Left: CT. Right: PSMA PET, same axial level, 18F-PSMA tracer. Slice 242 of 263. PET matrix 256×256, 2.7 mm in-plane voxel size. Head region blanked for anonymization (face removed).
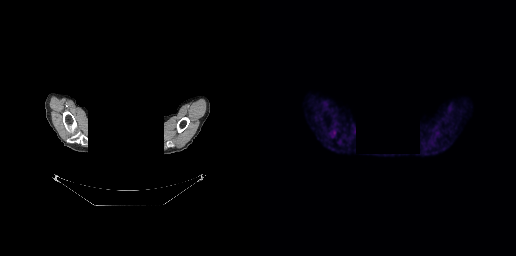
This slice has no annotated PSMA-avid lesion.